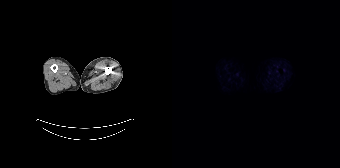
{"modality":"PSMA PET/CT","view":"axial","tracer":"[18F]PSMA-1007","image_size":[340,168],"boxes_on":"pet_panel","coord_format":"x0,y0,x1,y1","psma_avid_lesions":false}